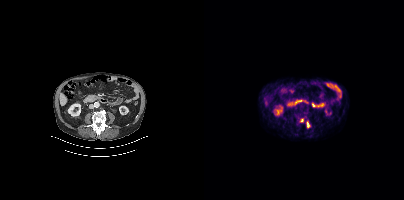
Coordinates are pixels of the whole 404×200 image, on the PET (right) panel. PSMA-avid tumor lesion bounding box (x0, y0)-(x1, y1): (306, 121)-(309, 127). Small PSMA-avid focus (2 to 4 PET voxels across) near (center x, center y): (301, 120). Two-panel axial: CT | PSMA PET, 18F tracer.